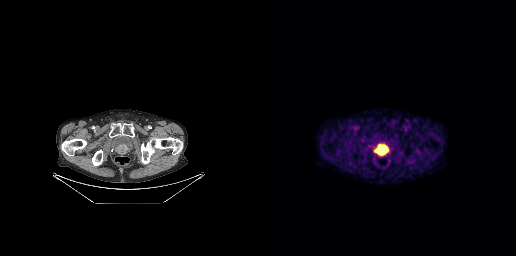
Technique: Paired axial CT (left) and PSMA PET (right), 18F-PSMA tracer. slice 48 of 263. PET matrix 256×256, 2.7 mm in-plane voxel size.
Findings: Coordinates are pixels of the whole 516×256 image, on the PET (right) panel. PSMA-avid tumor lesion bounding box (x0, y0)-(x1, y1): (375, 145)-(387, 155).